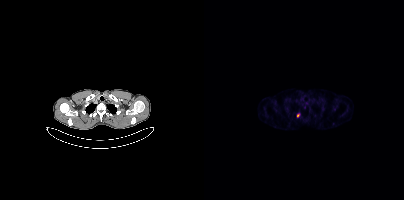
Two-panel axial: CT | PSMA PET, [68Ga]Ga-PSMA-11 tracer. Coordinates are pixels of the whole 404×200 image, on the PET (right) panel. (showing 1 of 2 foci) PSMA-avid tumor lesion bounding box (x0,y0,x1,y1): [297,113,299,117].